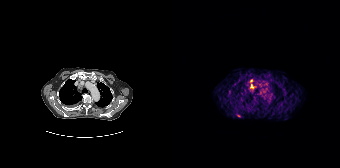
Findings: Coordinates are pixels of the whole 340×168 image, on the PET (right) panel. (showing 5 of 6 foci) PSMA-avid tumor lesion bounding boxes (x1, y1, x2, y2): x1=250 y1=84 x2=255 y2=89; x1=236 y1=114 x2=240 y2=117. Small PSMA-avid foci (2 to 4 PET voxels across) near (center x, center y): (251, 80); (263, 91); (260, 92).
- Two-panel axial: CT | PSMA PET, [68Ga]Ga-PSMA-11 tracer
- acquired on Siemens Biograph 64-4R TruePoint